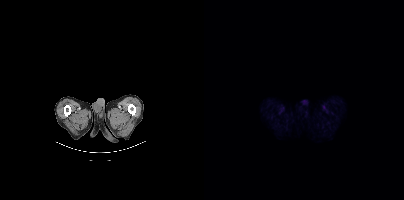
{"modality":"PSMA PET/CT","view":"axial","tracer":"18F","image_size":[404,200],"boxes_on":"pet_panel","coord_format":"x0,y0,x1,y1","psma_avid_lesions":false}